Two-panel axial: CT | PSMA PET, 18F-PSMA tracer. Acquired on Siemens Biograph mCT Flow 20. PET matrix 200×200, 4.1 mm in-plane voxel size.
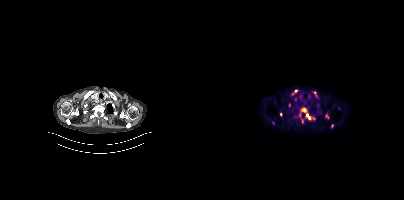
Coordinates are pixels of the whole 404×200 image, on the PET (right) panel. PSMA-avid tumor lesion bounding boxes:
| # | x0 | y0 | x1 | y1 |
|---|---|---|---|---|
| 1 | 298 | 107 | 314 | 123 |
| 2 | 313 | 91 | 318 | 97 |
| 3 | 292 | 89 | 297 | 94 |
| 4 | 280 | 112 | 282 | 116 |
| 5 | 272 | 120 | 274 | 125 |
Small PSMA-avid foci (2 to 4 PET voxels across) near (center x, center y): (332, 125); (327, 116); (289, 105).